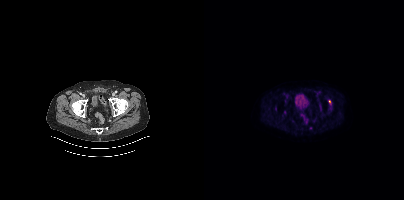
Coordinates are pixels of the whole 404×200 image, on the PET (right) panel. Small PSMA-avid foci (2 to 4 PET voxels across) near (center x, center y): (329, 101); (310, 127).
modality: PSMA PET/CT | tracer: 18F | view: axial | PET matrix: 200×200